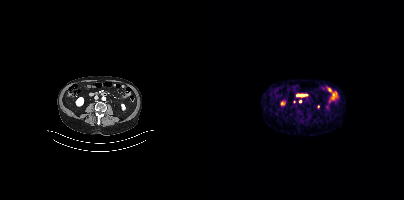
Findings: Coordinates are pixels of the whole 404×200 image, on the PET (right) panel. Small PSMA-avid focus (2 to 4 PET voxels across) near (center x, center y): (300, 101).
- Left: CT. Right: PSMA PET, same axial level, [68Ga]Ga-PSMA-11 tracer
- PET matrix 200×200, 4.1 mm in-plane voxel size